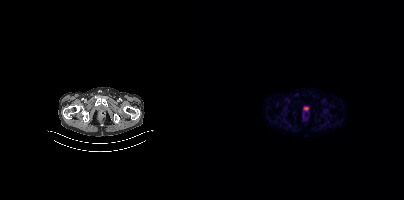
No PSMA-avid tumor lesions on this slice. Left: CT. Right: PSMA PET, same axial level, 18F-PSMA tracer. Slice 64 of 389. PET matrix 200×200, 4.1 mm in-plane voxel size.